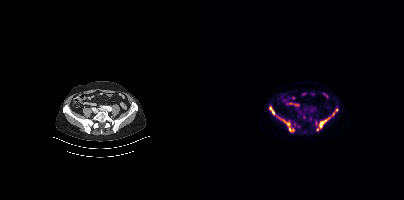
{"modality":"PSMA PET/CT","view":"axial","tracer":"18F-PSMA","image_size":[404,200],"boxes_on":"pet_panel","coord_format":"x0,y0,x1,y1","lesion_bboxes":[[277,116,293,131],[317,117,330,130],[332,108,337,116]],"small_foci_centers":[[273,113],[270,107],[294,124],[310,119]]}